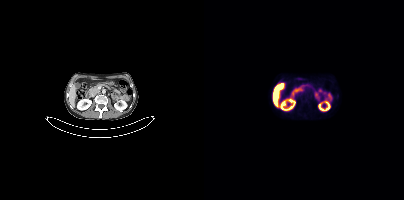
{"image_size":[404,200],"boxes_on":"pet_panel","coord_format":"x0,y0,x1,y1","lesion_bboxes":[],"small_foci_centers":[[337,95]],"modality":"PSMA PET/CT","view":"axial","tracer":"18F"}